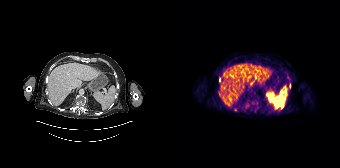
Two-panel axial: CT | PSMA PET, 68Ga-PSMA tracer. Acquired on Siemens Biograph 64-4R TruePoint. PET matrix 168×168, 4.1 mm in-plane voxel size. Coordinates are pixels of the whole 340×168 image, on the PET (right) panel. (showing 1 of 2 foci) Small PSMA-avid focus (2 to 4 PET voxels across) near (center x, center y): (219, 79).